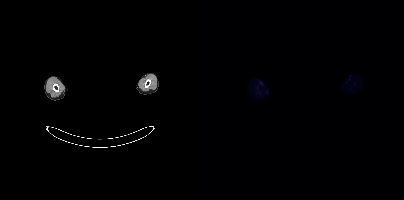
No PSMA-avid tumor lesions on this slice.
de-identification: head region blacked out before release | modality: PSMA PET/CT | tracer: 18F | view: axial | PET matrix: 200×200